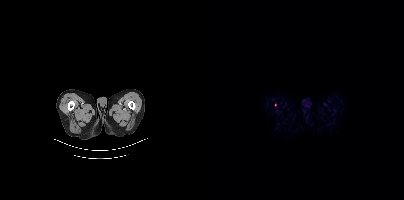
Coordinates are pixels of the whole 404×200 image, on the PET (right) panel. Small PSMA-avid focus (2 to 4 PET voxels across) near (center x, center y): (275, 105).
modality: PSMA PET/CT | tracer: 18F | view: axial | PET matrix: 200×200